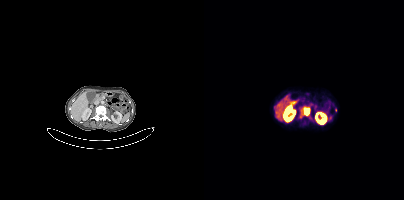
Coordinates are pixels of the whole 404×200 image, on the PET (right) panel. PSMA-avid tumor lesion bounding boxes:
| # | x0 | y0 | x1 | y1 |
|---|---|---|---|---|
| 1 | 304 | 108 | 309 | 115 |
Small PSMA-avid foci (2 to 4 PET voxels across) near (center x, center y): (275, 107); (335, 110).
Paired axial CT (left) and PSMA PET (right), [68Ga]Ga-PSMA-11 tracer.